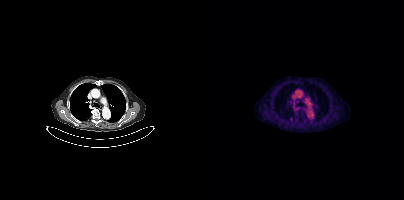
modality: PSMA PET/CT | tracer: [18F]PSMA-1007 | view: axial | PET matrix: 200×200
Coordinates are pixels of the whole 404×200 image, on the PET (right) panel. Small PSMA-avid focus (2 to 4 PET voxels across) near (center x, center y): (290, 119).